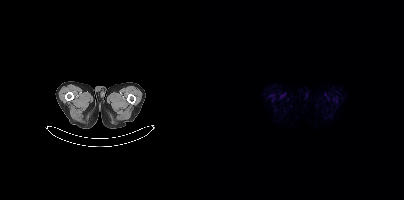
Findings: This slice has no annotated PSMA-avid lesion.
- Two-panel axial: CT | PSMA PET, 18F tracer
- acquired on Siemens Biograph mCT Flow 20
- slice position z = -1578 mm